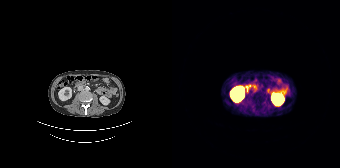
{"image_size":[340,168],"boxes_on":"pet_panel","coord_format":"x0,y0,x1,y1","psma_avid_lesions":false,"modality":"PSMA PET/CT","view":"axial","tracer":"68Ga"}